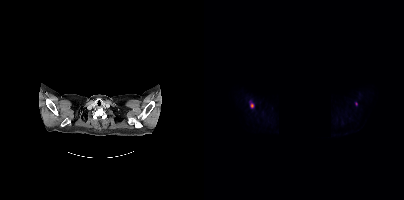
- Left: CT. Right: PSMA PET, same axial level, [18F]PSMA-1007 tracer
- acquired on Siemens Biograph mCT Flow 20
- a rectangular region was set to black for de-identification
Findings: Coordinates are pixels of the whole 404×200 image, on the PET (right) panel. (showing 1 of 2 foci) PSMA-avid tumor lesion bounding box (x0, y0)-(x1, y1): (250, 103)-(253, 107).